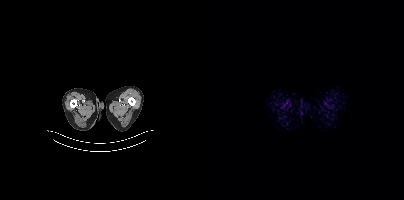
Negative for PSMA-avid disease on this slice. Paired axial CT (left) and PSMA PET (right), 18F-PSMA tracer. Slice 4 of 356.